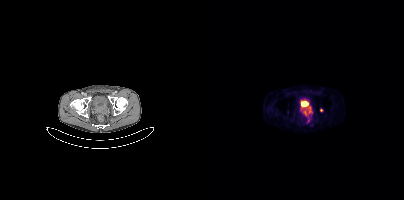
Coordinates are pixels of the whole 404×200 image, on the PET (right) panel. PSMA-avid tumor lesion bounding boxes (x0,y0,x1,y1): [300,106,312,115], [307,117,310,123]. Small PSMA-avid focus (2 to 4 PET voxels across) near (center x, center y): (321, 110).